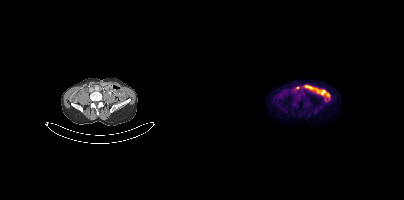
Findings: Negative for PSMA-avid disease on this slice.
Technique: Left: CT. Right: PSMA PET, same axial level, 18F-PSMA tracer. acquired on Siemens Biograph mCT Flow 20. slice 139 of 417. PET matrix 200×200, 4.1 mm in-plane voxel size.